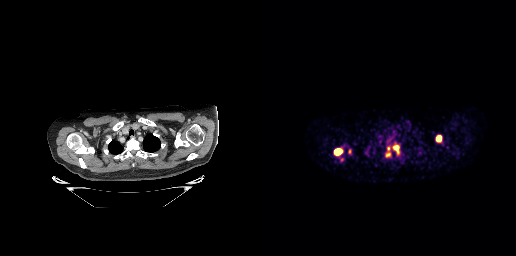
- Two-panel axial: CT | PSMA PET, [68Ga]Ga-PSMA-11 tracer
- slice 220 of 263
Findings: Coordinates are pixels of the whole 516×256 image, on the PET (right) panel. PSMA-avid tumor lesion bounding boxes (x0, y0)-(x1, y1): (334, 148)-(342, 155); (393, 145)-(398, 153); (436, 136)-(441, 141). Small PSMA-avid foci (2 to 4 PET voxels across) near (center x, center y): (387, 154); (349, 151); (388, 148).